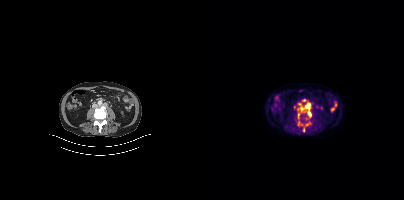
Coordinates are pixels of the whole 404×200 image, on the PET (right) panel. (showing 6 of 9 foci) PSMA-avid tumor lesion bounding box (x1, y1, x2, y2): x1=308 y1=111 x2=311 y2=116. Small PSMA-avid foci (2 to 4 PET voxels across) near (center x, center y): (309, 104) | (303, 130) | (308, 107) | (298, 114) | (301, 110). Two-panel axial: CT | PSMA PET, [18F]PSMA-1007 tracer. Slice position z = -794 mm.